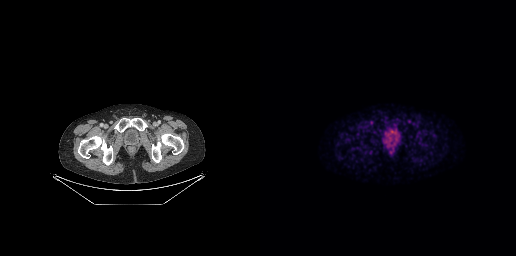
No tumor lesions annotated on this slice.